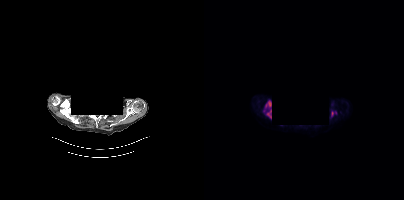
Findings: Coordinates are pixels of the whole 404×200 image, on the PET (right) panel. (showing 3 of 4 foci) PSMA-avid tumor lesion bounding boxes (x0,y0,x1,y1): [265,101,271,119] [331,111,333,115]. Small PSMA-avid focus (2 to 4 PET voxels across) near (center x, center y): (335, 112).
- an anonymization step blacked out a rectangle over the head in this scan
- Left: CT. Right: PSMA PET, same axial level, [18F]PSMA-1007 tracer
- acquired on Siemens Biograph mCT Flow 20
- PET matrix 200×200, 4.1 mm in-plane voxel size